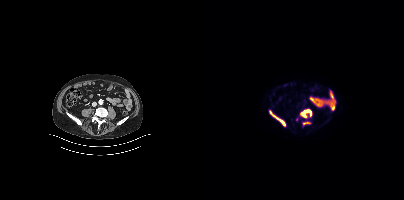
{"modality":"PSMA PET/CT","view":"axial","tracer":"[18F]PSMA-1007","image_size":[404,200],"boxes_on":"pet_panel","coord_format":"x0,y0,x1,y1","partial":true,"lesion_bboxes":[[269,110,285,126],[301,109,311,117],[306,122,310,123]],"small_foci_centers":[[303,125]]}